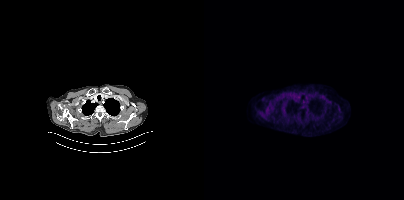
Negative for PSMA-avid disease on this slice.